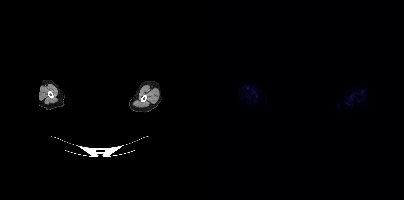
Technique: Two-panel axial: CT | PSMA PET, 18F tracer. acquired on Siemens Biograph mCT Flow 20. PET matrix 200×200, 4.1 mm in-plane voxel size.
Note: Any black rectangle over the head is a privacy mask, not anatomy.
Findings: This slice has no annotated PSMA-avid lesion.